Two-panel axial: CT | PSMA PET, [18F]PSMA-1007 tracer. Acquired on Siemens Biograph 64-4R TruePoint.
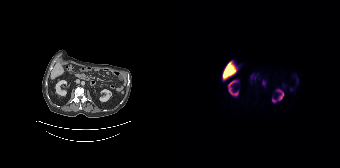
No PSMA-avid tumor lesions on this slice.